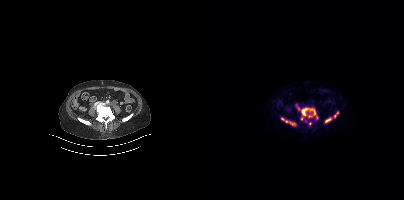
Coordinates are pixels of the whole 404×200 image, on the PET (right) panel. (showing 4 of 5 foci) PSMA-avid tumor lesion bounding boxes (x0,y0,x1,y1): [298,107,318,120], [281,118,296,125], [325,112,338,123]. Small PSMA-avid focus (2 to 4 PET voxels across) near (center x, center y): (310, 123).
modality: PSMA PET/CT | tracer: 68Ga | view: axial